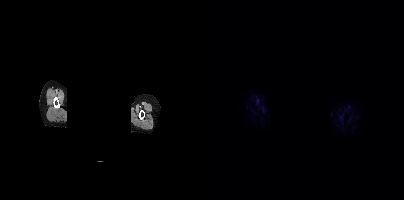
Findings: Negative for PSMA-avid disease on this slice.
- Two-panel axial: CT | PSMA PET, [68Ga]Ga-PSMA-11 tracer
- slice position z = 919 mm
- PET matrix 200×200, 4.1 mm in-plane voxel size
- the face region was removed for patient privacy by blanking a rectangle over the head